Paired axial CT (left) and PSMA PET (right), 68Ga tracer. Acquired on Siemens Biograph 64-4R TruePoint. Slice position z = -978 mm. PET matrix 168×168, 4.1 mm in-plane voxel size.
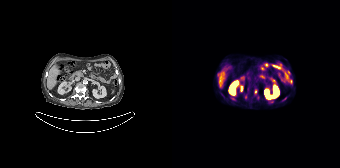
Coordinates are pixels of the whole 340×168 image, on the PET (right) panel. (showing 5 of 6 foci) Small PSMA-avid foci (2 to 4 PET voxels across) near (center x, center y): (232, 98); (291, 81); (271, 102); (255, 91); (282, 100).